Technique: Paired axial CT (left) and PSMA PET (right), 18F tracer. PET matrix 256×256, 2.7 mm in-plane voxel size.
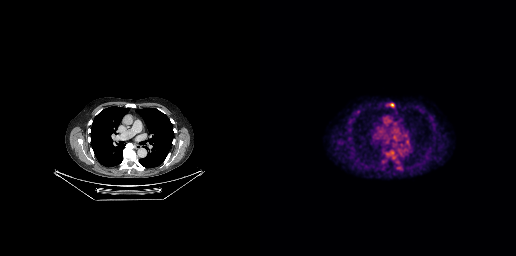
Findings: Coordinates are pixels of the whole 516×256 image, on the PET (right) panel. (showing 1 of 4 foci) PSMA-avid tumor lesion bounding box (x0,y0,x1,y1): [386,150,395,159].